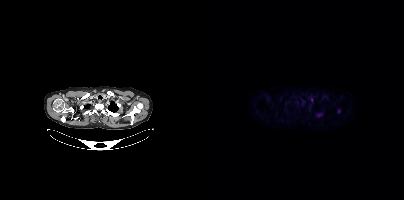
- Left: CT. Right: PSMA PET, same axial level, 18F tracer
- slice position z = 360 mm
- PET matrix 200×200, 4.1 mm in-plane voxel size
Findings: Coordinates are pixels of the whole 404×200 image, on the PET (right) panel. (showing 2 of 3 foci) Small PSMA-avid foci (2 to 4 PET voxels across) near (center x, center y): (320, 114); (311, 99).